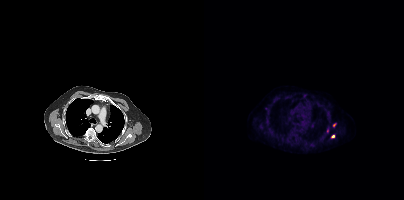
{"modality":"PSMA PET/CT","view":"axial","tracer":"18F","image_size":[404,200],"boxes_on":"pet_panel","coord_format":"x0,y0,x1,y1","lesion_bboxes":[],"small_foci_centers":[[333,136],[327,131]]}